modality: PSMA PET/CT | tracer: 18F-PSMA | view: axial | PET matrix: 200×200
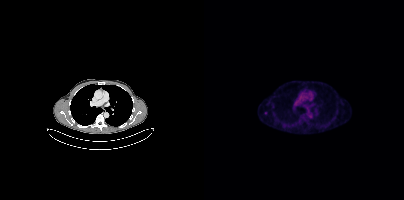
Coordinates are pixels of the whole 404×200 image, on the PET (right) panel. Small PSMA-avid focus (2 to 4 PET voxels across) near (center x, center y): (265, 113).